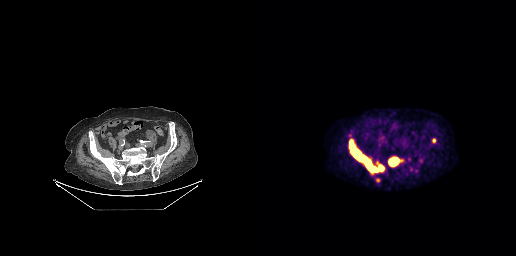
Left: CT. Right: PSMA PET, same axial level, 18F tracer. PET matrix 256×256, 2.7 mm in-plane voxel size.
Coordinates are pixels of the whole 516×256 image, on the PET (right) panel. PSMA-avid tumor lesion bounding boxes:
| # | x0 | y0 | x1 | y1 |
|---|---|---|---|---|
| 1 | 349 | 139 | 385 | 174 |
| 2 | 388 | 156 | 403 | 167 |
| 3 | 432 | 138 | 435 | 142 |
Small PSMA-avid focus (2 to 4 PET voxels across) near (center x, center y): (377, 180).